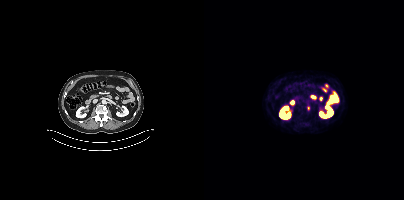
Coordinates are pixels of the whole 404×200 image, on the PET (right) panel. Small PSMA-avid focus (2 to 4 PET voxels across) near (center x, center y): (308, 108). Paired axial CT (left) and PSMA PET (right), 68Ga tracer.